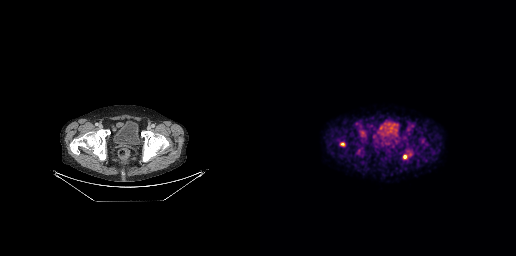
Findings: Coordinates are pixels of the whole 516×256 image, on the PET (right) panel. (showing 1 of 2 foci) Small PSMA-avid focus (2 to 4 PET voxels across) near (center x, center y): (404, 156).
- Paired axial CT (left) and PSMA PET (right), [18F]PSMA-1007 tracer
- acquired on GE Discovery 690
- slice position z = -717 mm